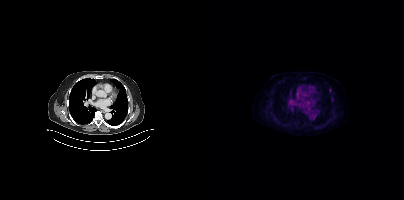
Only PSMA-avid lesion pieces thinner than 2 PET voxels on this slice (not listed).